Technique: Left: CT. Right: PSMA PET, same axial level, 18F-PSMA tracer. slice position z = -1714 mm. PET matrix 168×168, 4.1 mm in-plane voxel size.
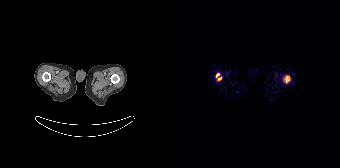
Findings: Coordinates are pixels of the whole 340×168 image, on the PET (right) panel. PSMA-avid tumor lesion bounding boxes (x1, y1, x2, y2): x1=283 y1=75 x2=290 y2=83 / x1=216 y1=73 x2=219 y2=77. Small PSMA-avid focus (2 to 4 PET voxels across) near (center x, center y): (219, 78).